Two-panel axial: CT | PSMA PET, 68Ga tracer. Acquired on Siemens Biograph mCT Flow 20. PET matrix 200×200, 4.1 mm in-plane voxel size.
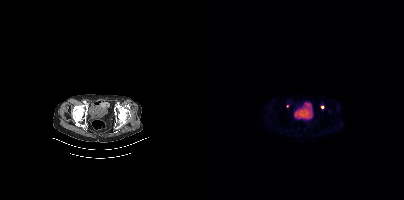
Coordinates are pixels of the whole 404×200 image, on the PET (right) panel. Small PSMA-avid foci (2 to 4 PET voxels across) near (center x, center y): (322, 107) | (287, 106).